- Two-panel axial: CT | PSMA PET, 18F tracer
- acquired on Siemens Biograph mCT Flow 20
- PET matrix 200×200, 4.1 mm in-plane voxel size
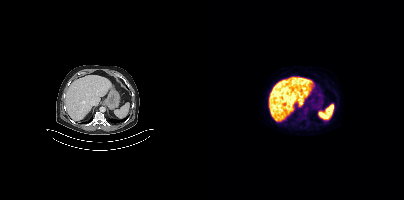
Findings: No PSMA-avid tumor lesions on this slice.